Technique: Two-panel axial: CT | PSMA PET, 18F-PSMA tracer. slice 174 of 383.
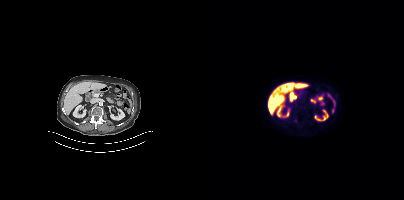
Findings: Coordinates are pixels of the whole 404×200 image, on the PET (right) panel. Small PSMA-avid focus (2 to 4 PET voxels across) near (center x, center y): (295, 120).